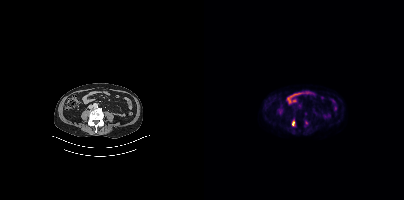
- Two-panel axial: CT | PSMA PET, 18F tracer
Findings: Only PSMA-avid lesion pieces thinner than 2 PET voxels on this slice (not listed).